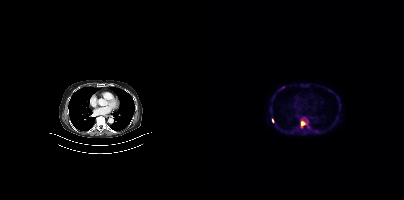
Technique: Two-panel axial: CT | PSMA PET, 18F-PSMA tracer. acquired on Siemens Biograph mCT Flow 20.
Findings: Coordinates are pixels of the whole 404×200 image, on the PET (right) panel. PSMA-avid tumor lesion bounding boxes (x1, y1, x2, y2): x1=301 y1=117 x2=309 y2=126 / x1=280 y1=86 x2=284 y2=89. Small PSMA-avid focus (2 to 4 PET voxels across) near (center x, center y): (272, 120).